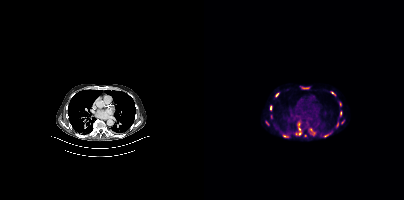
Coordinates are pixels of the whole 404×200 image, on the PET (right) panel. PSMA-avid tumor lesion bounding boxes (partial; 2 more foci not listed):
| # | x0 | y0 | x1 | y1 |
|---|---|---|---|---|
| 1 | 296 | 122 | 301 | 135 |
| 2 | 300 | 86 | 309 | 89 |
| 3 | 310 | 128 | 314 | 135 |
| 4 | 275 | 93 | 279 | 97 |
| 5 | 331 | 91 | 335 | 95 |
| 6 | 340 | 111 | 342 | 116 |
| 7 | 270 | 105 | 272 | 110 |
| 8 | 339 | 102 | 341 | 106 |
| 9 | 337 | 122 | 338 | 126 |
| 10 | 324 | 134 | 328 | 136 |
Small PSMA-avid foci (2 to 4 PET voxels across) near (center x, center y): (284, 136); (305, 135); (267, 123).
Two-panel axial: CT | PSMA PET, 18F-PSMA tracer. Slice position z = -414 mm.